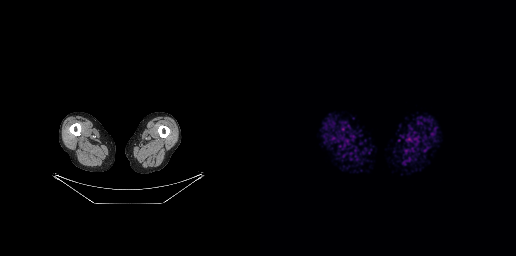
modality: PSMA PET/CT | tracer: [18F]PSMA-1007 | view: axial
No PSMA-avid tumor lesions on this slice.